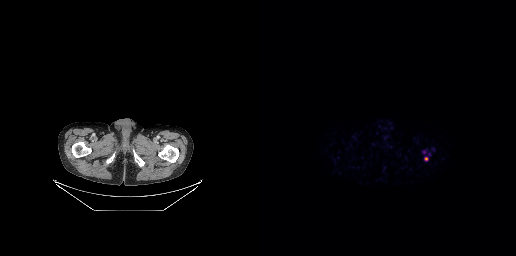
Coordinates are pixels of the whole 516×256 image, on the PET (right) panel. Small PSMA-avid focus (2 to 4 PET voxels across) near (center x, center y): (426, 158). Two-panel axial: CT | PSMA PET, 68Ga-PSMA tracer.